Technique: Left: CT. Right: PSMA PET, same axial level, 68Ga tracer. slice position z = -1340 mm.
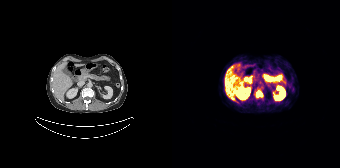
Findings: Coordinates are pixels of the whole 340×168 image, on the PET (right) panel. PSMA-avid tumor lesion bounding box (x0, y0)-(x1, y1): (256, 90)-(262, 96).